Two-panel axial: CT | PSMA PET, 18F-PSMA tracer. Acquired on Siemens Biograph mCT Flow 20.
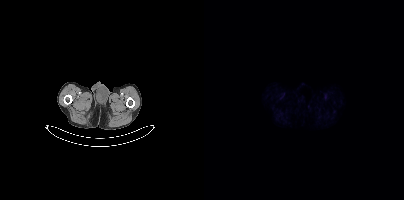
This slice has no annotated PSMA-avid lesion.